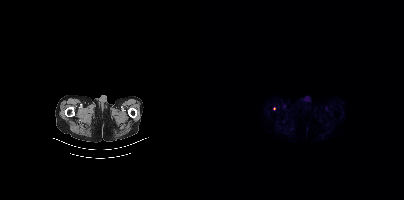
{"modality":"PSMA PET/CT","view":"axial","tracer":"[68Ga]Ga-PSMA-11","image_size":[404,200],"boxes_on":"pet_panel","coord_format":"x0,y0,x1,y1","lesion_bboxes":[],"small_foci_centers":[[274,108]]}